Technique: Two-panel axial: CT | PSMA PET, 18F tracer. acquired on Siemens Biograph mCT Flow 20. slice 17 of 448. PET matrix 200×200, 4.1 mm in-plane voxel size.
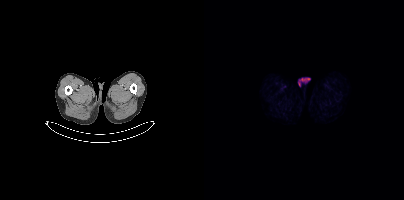
Findings: This slice has no annotated PSMA-avid lesion.